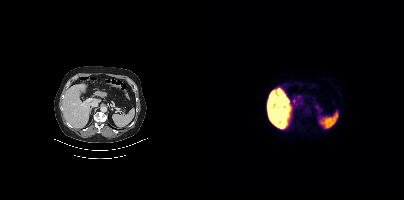
{"modality":"PSMA PET/CT","view":"axial","tracer":"18F","image_size":[404,200],"boxes_on":"pet_panel","coord_format":"x0,y0,x1,y1","psma_avid_lesions":false}